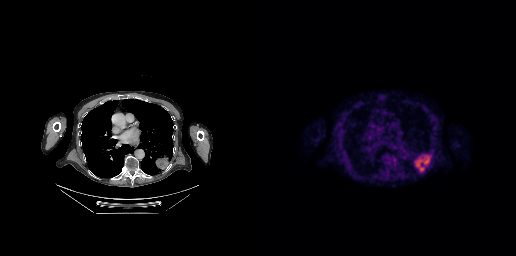
Left: CT. Right: PSMA PET, same axial level, 18F tracer. Acquired on GE Discovery 690. PET matrix 256×256, 2.7 mm in-plane voxel size.
Coordinates are pixels of the whole 516×256 image, on the PET (right) panel. PSMA-avid tumor lesion bounding boxes:
| # | x0 | y0 | x1 | y1 |
|---|---|---|---|---|
| 1 | 414 | 155 | 430 | 171 |